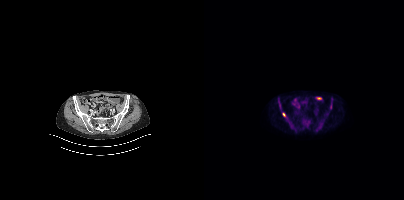
{"image_size":[404,200],"boxes_on":"pet_panel","coord_format":"x0,y0,x1,y1","lesion_bboxes":[],"small_foci_centers":[[284,114]],"modality":"PSMA PET/CT","view":"axial","tracer":"[18F]PSMA-1007"}